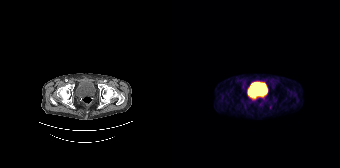
{"modality":"PSMA PET/CT","view":"axial","tracer":"68Ga-PSMA","image_size":[340,168],"boxes_on":"pet_panel","coord_format":"x0,y0,x1,y1","lesion_bboxes":[],"small_foci_centers":[[270,107]]}